Technique: Left: CT. Right: PSMA PET, same axial level, 18F tracer. acquired on Siemens Biograph mCT Flow 20.
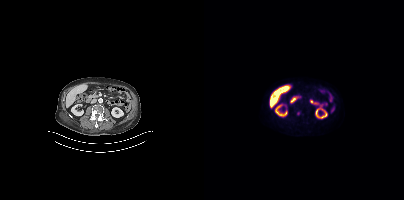
Findings: Coordinates are pixels of the whole 404×200 image, on the PET (right) panel. Small PSMA-avid focus (2 to 4 PET voxels across) near (center x, center y): (298, 113).